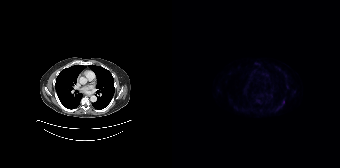
Findings: Coordinates are pixels of the whole 340×168 image, on the PET (right) panel. Small PSMA-avid focus (2 to 4 PET voxels across) near (center x, center y): (283, 101).
Technique: Two-panel axial: CT | PSMA PET, 18F-PSMA tracer. acquired on Siemens Biograph 64-4R TruePoint. slice 145 of 195. PET matrix 168×168, 4.1 mm in-plane voxel size.